- Paired axial CT (left) and PSMA PET (right), 18F-PSMA tracer
- acquired on GE Discovery 690
- slice 203 of 263
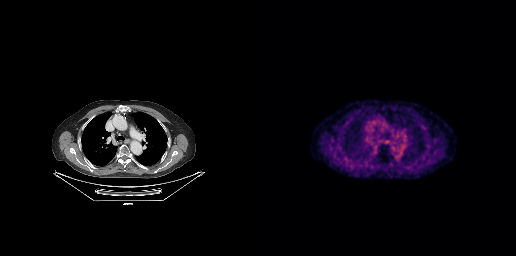
Findings: Negative for PSMA-avid disease on this slice.